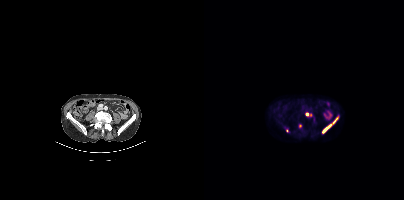
Coordinates are pixels of the whole 404×200 image, on the PET (right) panel. PSMA-avid tumor lesion bounding boxes (x1, y1, x2, y2): x1=323 y1=116 x2=338 y2=132 | x1=306 y1=113 x2=312 y2=116. Small PSMA-avid foci (2 to 4 PET voxels across) near (center x, center y): (300, 125) | (286, 130).